Two-panel axial: CT | PSMA PET, 18F-PSMA tracer. Slice 339 of 407. PET matrix 200×200, 4.1 mm in-plane voxel size.
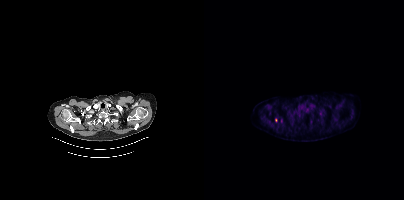
Coordinates are pixels of the whole 404×200 image, on the PET (right) panel. (showing 1 of 2 foci) Small PSMA-avid focus (2 to 4 PET voxels across) near (center x, center y): (275, 120).